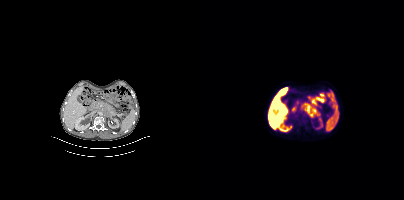
{"modality":"PSMA PET/CT","view":"axial","tracer":"18F","image_size":[404,200],"boxes_on":"pet_panel","coord_format":"x0,y0,x1,y1","lesion_bboxes":[[302,103,317,117]]}